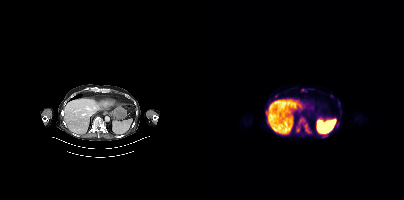
Coordinates are pixels of the whole 404×200 image, on the PET (right) panel. PSMA-avid tumor lesion bounding boxes (partial; 6 more foci not listed):
| # | x0 | y0 | x1 | y1 |
|---|---|---|---|---|
| 1 | 295 | 117 | 311 | 133 |
| 2 | 336 | 122 | 339 | 127 |
| 3 | 321 | 135 | 326 | 137 |
| 4 | 302 | 89 | 306 | 91 |
Small PSMA-avid foci (2 to 4 PET voxels across) near (center x, center y): (340, 112); (276, 96); (332, 96).
Two-panel axial: CT | PSMA PET, 18F tracer. Slice position z = -1076 mm.